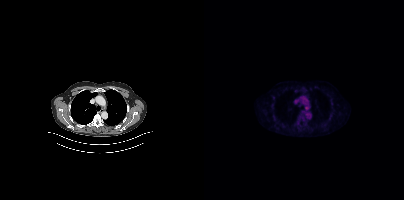
This slice has no annotated PSMA-avid lesion. Two-panel axial: CT | PSMA PET, 18F-PSMA tracer. Acquired on Siemens Biograph mCT Flow 20. PET matrix 200×200, 4.1 mm in-plane voxel size.